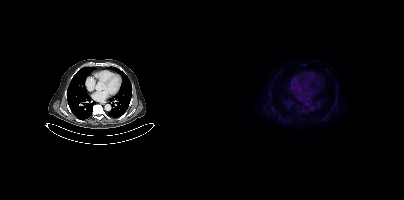
- Paired axial CT (left) and PSMA PET (right), [18F]PSMA-1007 tracer
- acquired on Siemens Biograph mCT Flow 20
Findings: Negative for PSMA-avid disease on this slice.